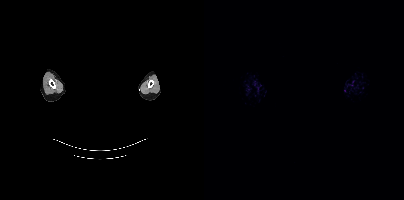
This slice has no annotated PSMA-avid lesion. Left: CT. Right: PSMA PET, same axial level, 18F-PSMA tracer. Acquired on Siemens Biograph mCT Flow 20. PET matrix 200×200, 4.1 mm in-plane voxel size. An anonymization step blacked out a rectangle over the head in this scan.